Technique: Left: CT. Right: PSMA PET, same axial level, [18F]PSMA-1007 tracer. acquired on Siemens Biograph mCT Flow 20.
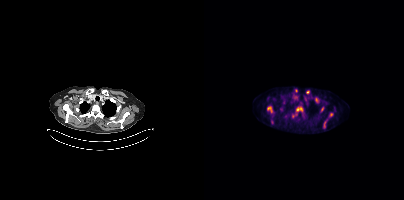
Findings: Coordinates are pixels of the whole 404×200 image, on the PET (right) panel. (showing 5 of 9 foci) PSMA-avid tumor lesion bounding boxes (x1, y1, x2, y2): x1=267 y1=106 x2=272 y2=113 / x1=296 y1=107 x2=302 y2=111. Small PSMA-avid foci (2 to 4 PET voxels across) near (center x, center y): (307, 92) / (296, 90) / (331, 114).